Two-panel axial: CT | PSMA PET, [18F]PSMA-1007 tracer. Acquired on Siemens Biograph mCT Flow 20. Slice 121 of 435.
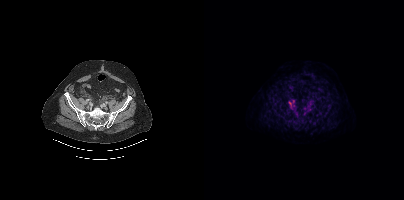
Coordinates are pixels of the whole 404×200 image, on the PET (right) panel. PSMA-avid tumor lesion bounding box (x1, y1, x2, y2): x1=289 y1=99 x2=295 y2=109.